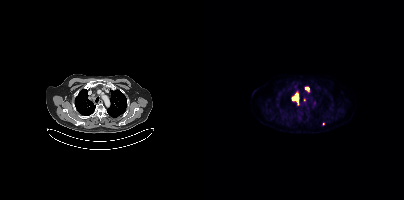
modality: PSMA PET/CT | tracer: 18F-PSMA | view: axial | PET matrix: 200×200
Coordinates are pixels of the whole 404×200 image, on the PET (right) panel. PSMA-avid tumor lesion bounding box (x0, y0)-(x1, y1): (292, 93)-(298, 104). Small PSMA-avid foci (2 to 4 PET voxels across) near (center x, center y): (306, 88); (323, 124).